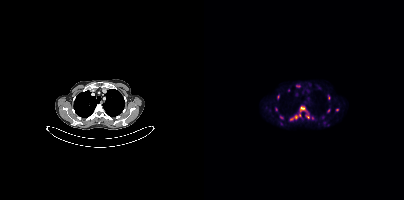
Technique: Left: CT. Right: PSMA PET, same axial level, 18F tracer. acquired on Siemens Biograph mCT Flow 20. PET matrix 200×200, 4.1 mm in-plane voxel size.
Findings: Coordinates are pixels of the whole 404×200 image, on the PET (right) panel. (showing 10 of 12 foci) PSMA-avid tumor lesion bounding boxes (x0, y0)-(x1, y1): (289, 105)-(309, 120); (296, 85)-(300, 87); (328, 95)-(330, 99). Small PSMA-avid foci (2 to 4 PET voxels across) near (center x, center y): (278, 96); (281, 117); (328, 110); (337, 110); (276, 109); (288, 90); (312, 118).